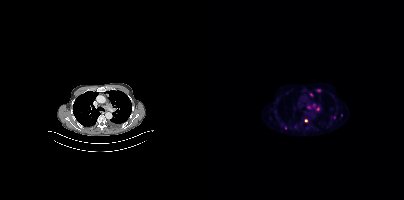
{"modality":"PSMA PET/CT","view":"axial","tracer":"18F-PSMA","image_size":[404,200],"boxes_on":"pet_panel","coord_format":"x0,y0,x1,y1","partial":true,"lesion_bboxes":[[312,103,319,110]],"small_foci_centers":[[318,90],[311,94],[308,107],[341,115],[305,120]]}